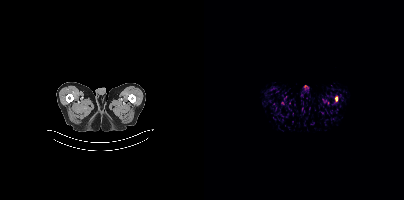
Coordinates are pixels of the whole 404×200 image, on the PET (right) panel. Small PSMA-avid focus (2 to 4 PET voxels across) near (center x, center y): (336, 98). Two-panel axial: CT | PSMA PET, 18F-PSMA tracer. Acquired on Siemens Biograph mCT Flow 20. Slice position z = -1794 mm. PET matrix 200×200, 4.1 mm in-plane voxel size.